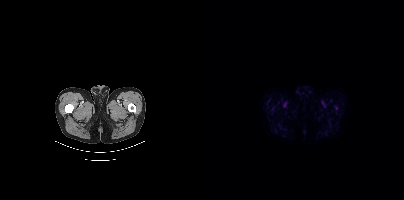
Technique: Paired axial CT (left) and PSMA PET (right), 18F-PSMA tracer. acquired on Siemens Biograph mCT Flow 20. slice 32 of 417.
Findings: No PSMA-avid tumor lesions on this slice.